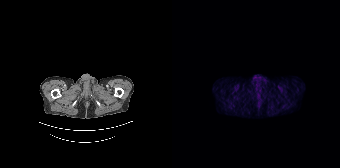
- Paired axial CT (left) and PSMA PET (right), 68Ga-PSMA tracer
Findings: No tumor lesions annotated on this slice.